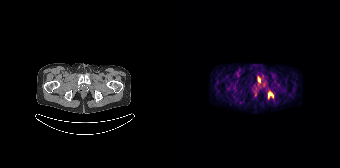
Coordinates are pixels of the whole 340×168 image, on the PET (right) panel. PSMA-avid tumor lesion bounding boxes (x0, y0)-(x1, y1): (268, 92)-(273, 97) / (257, 76)-(260, 83). Paired axial CT (left) and PSMA PET (right), 68Ga-PSMA tracer. Slice 39 of 195. PET matrix 168×168, 4.1 mm in-plane voxel size.